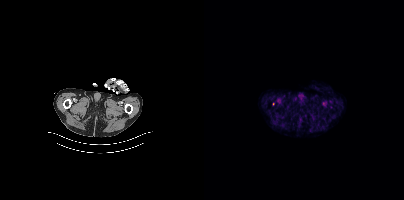
Coordinates are pixels of the whole 404×200 image, on the PET (right) panel. Small PSMA-avid focus (2 to 4 PET voxels across) near (center x, center y): (273, 104).